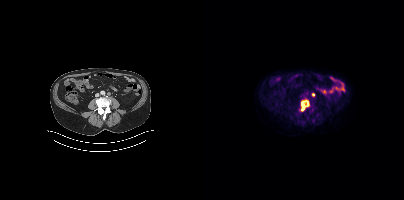
Findings: Coordinates are pixels of the whole 404×200 image, on the PET (right) panel. PSMA-avid tumor lesion bounding box (x0, y0)-(x1, y1): (301, 100)-(309, 111). Small PSMA-avid focus (2 to 4 PET voxels across) near (center x, center y): (313, 94).
- Paired axial CT (left) and PSMA PET (right), 18F-PSMA tracer
- acquired on Siemens Biograph mCT Flow 20